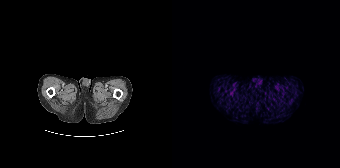
Findings: No tumor lesions annotated on this slice.
Technique: Paired axial CT (left) and PSMA PET (right), 68Ga-PSMA tracer. acquired on Siemens Biograph 64-4R TruePoint.